modality: PSMA PET/CT | tracer: 68Ga | view: axial | PET matrix: 168×168
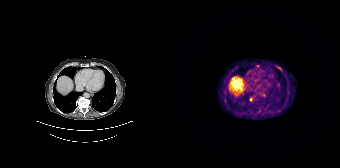
Coordinates are pixels of the whole 340×168 image, on the PET (right) panel. (showing 3 of 4 foci) PSMA-avid tumor lesion bounding box (x0,y0,x1,y1): [276,66,282,71]. Small PSMA-avid foci (2 to 4 PET voxels across) near (center x, center y): (257, 66), (250, 99).